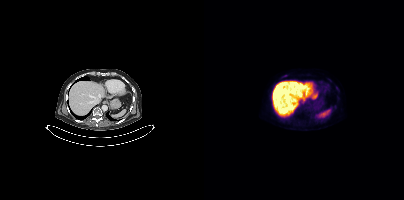
Negative for PSMA-avid disease on this slice. Left: CT. Right: PSMA PET, same axial level, 18F-PSMA tracer. Acquired on Siemens Biograph mCT Flow 20.